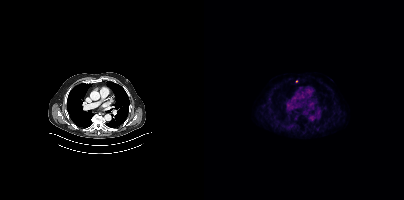
Only PSMA-avid lesion pieces thinner than 2 PET voxels on this slice (not listed). Paired axial CT (left) and PSMA PET (right), 18F tracer. Acquired on Siemens Biograph mCT Flow 20. PET matrix 200×200, 4.1 mm in-plane voxel size.